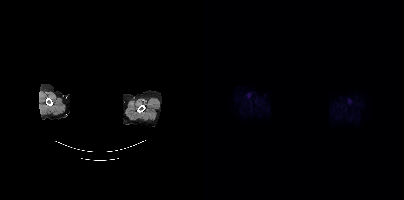
Technique: Two-panel axial: CT | PSMA PET, 18F tracer. acquired on Siemens Biograph mCT Flow 20. PET matrix 200×200, 4.1 mm in-plane voxel size.
Note: The face region was removed for patient privacy by blanking a rectangle over the head.
Findings: No tumor lesions annotated on this slice.